Two-panel axial: CT | PSMA PET, [18F]PSMA-1007 tracer. PET matrix 200×200, 4.1 mm in-plane voxel size.
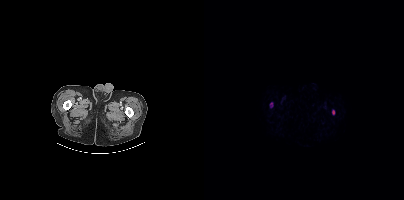
Coordinates are pixels of the whole 404×200 image, on the PET (right) panel. PSMA-avid tumor lesion bounding boxes:
| # | x0 | y0 | x1 | y1 |
|---|---|---|---|---|
| 1 | 332 | 110 | 335 | 114 |
| 2 | 270 | 102 | 272 | 107 |